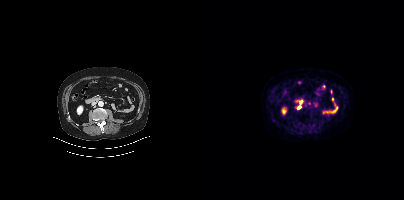
Left: CT. Right: PSMA PET, same axial level, [18F]PSMA-1007 tracer. Acquired on Siemens Biograph mCT Flow 20. Coordinates are pixels of the whole 404×200 image, on the PET (right) panel. Small PSMA-avid foci (2 to 4 PET voxels across) near (center x, center y): (299, 107) (301, 102).